modality: PSMA PET/CT | tracer: 18F | view: axial | PET matrix: 200×200
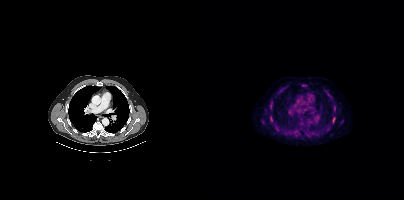
Coordinates are pixels of the whole 404×200 image, on the PET (right) panel. PSMA-avid tumor lesion bounding boxes (x0,y0,x1,y1): [270,105,272,109], [333,117,334,122]. Small PSMA-avid focus (2 to 4 PET voxels across) near (center x, center y): (271, 120).